Two-panel axial: CT | PSMA PET, 18F tracer. Slice position z = -1492 mm.
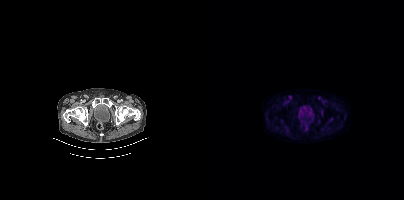
This slice has no annotated PSMA-avid lesion.